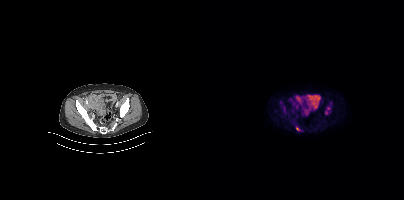
Left: CT. Right: PSMA PET, same axial level, 18F tracer. Slice position z = -1442 mm. PET matrix 200×200, 4.1 mm in-plane voxel size. Coordinates are pixels of the whole 404×200 image, on the PET (right) panel. (showing 2 of 5 foci) PSMA-avid tumor lesion bounding boxes (x0, y0)-(x1, y1): (296, 126)-(300, 130); (284, 107)-(285, 112).